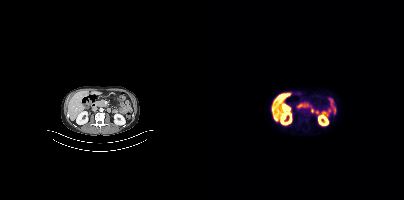
Paired axial CT (left) and PSMA PET (right), 18F tracer. PET matrix 200×200, 4.1 mm in-plane voxel size. Negative for PSMA-avid disease on this slice.